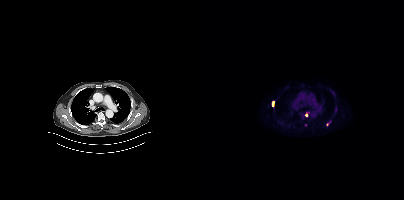
Coordinates are pixels of the whole 404×200 image, on the PET (right) panel. PSMA-avid tumor lesion bounding box (x0,y0,x1,y1): [272,101,273,106]. Small PSMA-avid focus (2 to 4 PET voxels across) near (center x, center y): (327, 124).